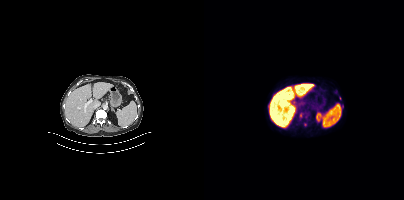
Technique: Paired axial CT (left) and PSMA PET (right), 18F tracer. slice position z = -1216 mm. PET matrix 200×200, 4.1 mm in-plane voxel size.
Findings: Coordinates are pixels of the whole 404×200 image, on the PET (right) panel. (showing 1 of 4 foci) Small PSMA-avid focus (2 to 4 PET voxels across) near (center x, center y): (300, 115).